modality: PSMA PET/CT | tracer: 18F | view: axial | PET matrix: 200×200
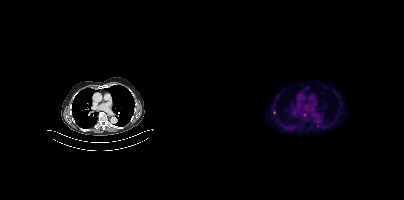
Coordinates are pixels of the whole 404×200 image, on the PET (right) panel. Small PSMA-avid foci (2 to 4 PET voxels across) near (center x, center y): (318, 124) (274, 112) (304, 114).